- Left: CT. Right: PSMA PET, same axial level, [18F]PSMA-1007 tracer
- acquired on Siemens Biograph mCT Flow 20
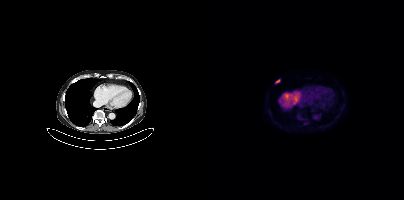
Findings: Coordinates are pixels of the whole 404×200 image, on the PET (right) panel. PSMA-avid tumor lesion bounding box (x0, y0)-(x1, y1): (275, 79)-(279, 83).